Paired axial CT (left) and PSMA PET (right), 18F tracer. Slice 59 of 417. PET matrix 200×200, 4.1 mm in-plane voxel size.
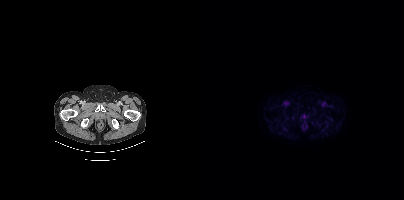
No PSMA-avid tumor lesions on this slice.